Left: CT. Right: PSMA PET, same axial level, [18F]PSMA-1007 tracer. Acquired on Siemens Biograph mCT Flow 20. Slice position z = -1636 mm.
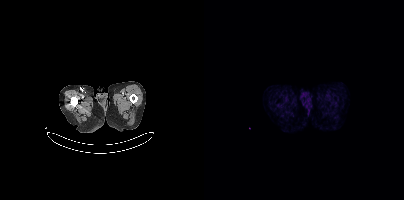
This slice has no annotated PSMA-avid lesion.